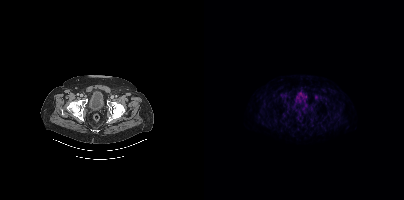
Paired axial CT (left) and PSMA PET (right), 18F-PSMA tracer. PET matrix 200×200, 4.1 mm in-plane voxel size. Only PSMA-avid lesion pieces thinner than 2 PET voxels on this slice (not listed).